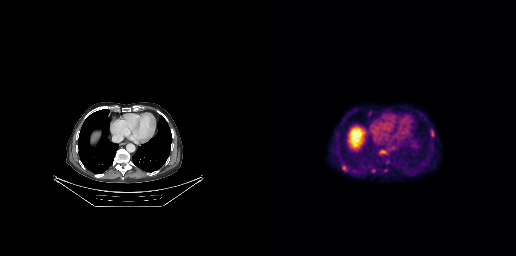
Coordinates are pixels of the whole 516×256 image, on the PET (right) panel. PSMA-avid tumor lesion bounding box (x1, y1, x2, y2): x1=342 y1=166 x2=346 y2=170.